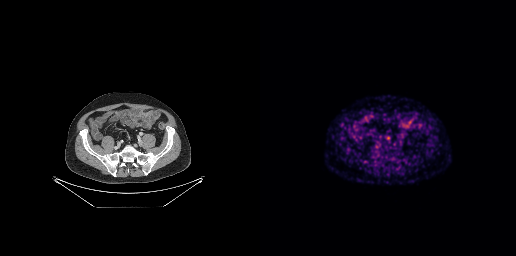
modality: PSMA PET/CT | tracer: 68Ga | view: axial
Only PSMA-avid lesion pieces thinner than 2 PET voxels on this slice (not listed).